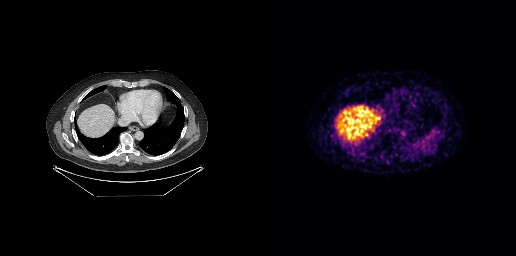
Negative for PSMA-avid disease on this slice.